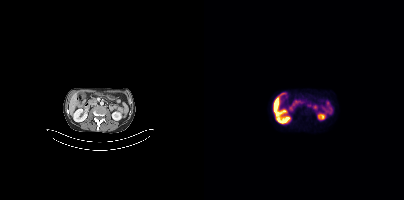
Findings: Coordinates are pixels of the whole 404×200 image, on the PET (right) panel. Small PSMA-avid focus (2 to 4 PET voxels across) near (center x, center y): (308, 105).
Technique: Two-panel axial: CT | PSMA PET, [18F]PSMA-1007 tracer.